modality: PSMA PET/CT | tracer: 18F-PSMA | view: axial | PET matrix: 200×200
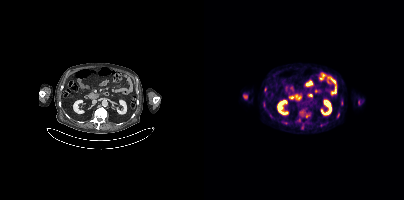
Coordinates are pixels of the whole 404×200 image, on the PET (right) panel. (showing 8 of 9 foci) PSMA-avid tumor lesion bounding boxes (x1, y1, x2, y2): x1=341 y1=100 x2=343 y2=104 | x1=301 y1=125 x2=303 y2=129 | x1=264 y1=102 x2=265 y2=106. Small PSMA-avid foci (2 to 4 PET voxels across) near (center x, center y): (265, 89) | (270, 115) | (338, 115) | (306, 116) | (282, 121).